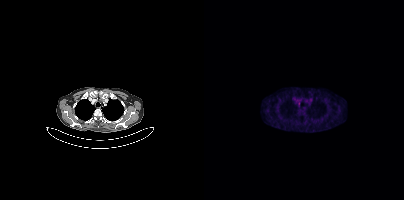
Two-panel axial: CT | PSMA PET, [18F]PSMA-1007 tracer. Slice 319 of 397. PET matrix 200×200, 4.1 mm in-plane voxel size. Only PSMA-avid lesion pieces thinner than 2 PET voxels on this slice (not listed).